- Left: CT. Right: PSMA PET, same axial level, 18F-PSMA tracer
- slice 105 of 356
- PET matrix 200×200, 4.1 mm in-plane voxel size
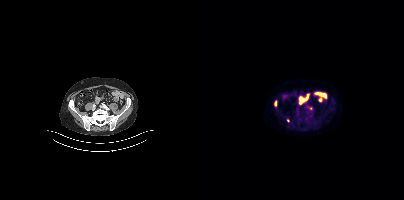
Findings: Coordinates are pixels of the whole 404×200 image, on the PET (right) panel. (showing 2 of 4 foci) PSMA-avid tumor lesion bounding box (x0,y0,x1,y1): [274,100,277,106]. Small PSMA-avid focus (2 to 4 PET voxels across) near (center x, center y): (288, 120).